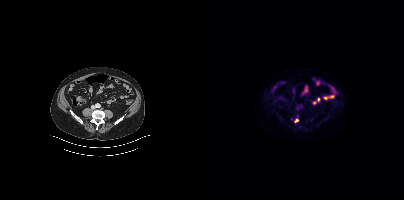
Coordinates are pixels of the whole 404×200 image, on the PET (right) panel. Small PSMA-avid focus (2 to 4 PET voxels across) near (center x, center y): (296, 120).